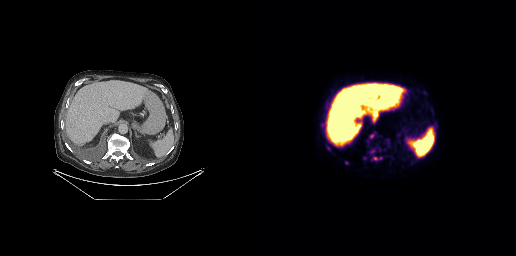
modality: PSMA PET/CT | tracer: 18F | view: axial | PET matrix: 256×256
Coordinates are pixels of the whole 516×256 image, on the PET (right) panel. (showing 6 of 8 foci) PSMA-avid tumor lesion bounding boxes (x1, y1, x2, y2): x1=369 y1=133 x2=374 y2=138 | x1=326 y1=145 x2=330 y2=150 | x1=322 y1=128 x2=325 y2=134. Small PSMA-avid foci (2 to 4 PET voxels across) near (center x, center y): (346, 162) | (322, 124) | (375, 158).